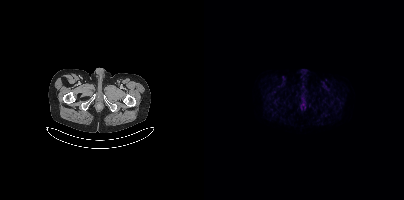
{"image_size":[404,200],"boxes_on":"pet_panel","coord_format":"x0,y0,x1,y1","psma_avid_lesions":false,"modality":"PSMA PET/CT","view":"axial","tracer":"[18F]PSMA-1007"}